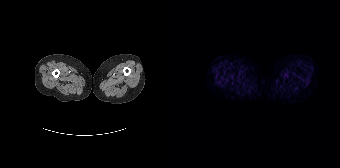
{"modality":"PSMA PET/CT","view":"axial","tracer":"68Ga","image_size":[340,168],"boxes_on":"pet_panel","coord_format":"x0,y0,x1,y1","psma_avid_lesions":false}